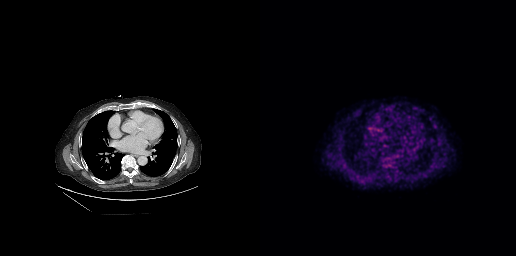
Coordinates are pixels of the whole 516×256 image, on the PET (right) panel. Small PSMA-avid focus (2 to 4 PET voxels across) near (center x, center y): (374, 176).